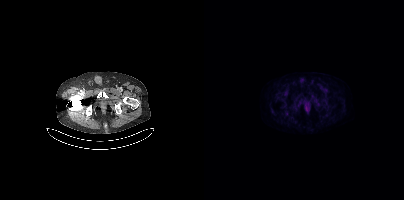
{"modality":"PSMA PET/CT","view":"axial","tracer":"[18F]PSMA-1007","image_size":[404,200],"boxes_on":"pet_panel","coord_format":"x0,y0,x1,y1","psma_avid_lesions":false}